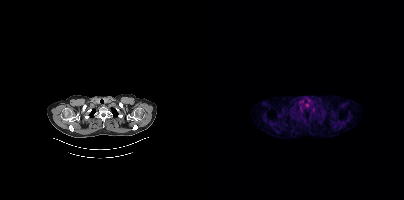
- Left: CT. Right: PSMA PET, same axial level, [68Ga]Ga-PSMA-11 tracer
- acquired on Siemens Biograph mCT Flow 20
- PET matrix 200×200, 4.1 mm in-plane voxel size
Findings: This slice has no annotated PSMA-avid lesion.